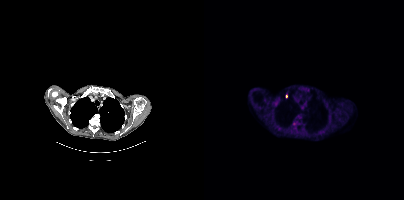
- Two-panel axial: CT | PSMA PET, 18F-PSMA tracer
- slice position z = -930 mm
Findings: Coordinates are pixels of the whole 404×200 image, on the PET (right) panel. (showing 1 of 2 foci) Small PSMA-avid focus (2 to 4 PET voxels across) near (center x, center y): (286, 96).